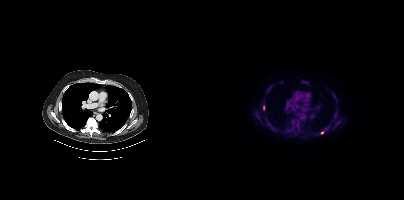
{"image_size":[404,200],"boxes_on":"pet_panel","coord_format":"x0,y0,x1,y1","lesion_bboxes":[[265,117,269,123]],"small_foci_centers":[[263,107],[322,132]],"modality":"PSMA PET/CT","view":"axial","tracer":"18F"}